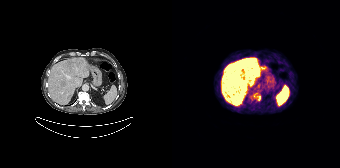
Coordinates are pixels of the whole 340×168 image, on the PET (right) panel. (showing 6 of 9 foci) PSMA-avid tumor lesion bounding boxes (x0,y0,x1,y1): [234,77,246,104], [236,58,253,70], [250,68,259,76], [256,95,261,100]. Small PSMA-avid foci (2 to 4 PET voxels across) near (center x, center y): (256, 64), (246, 70).